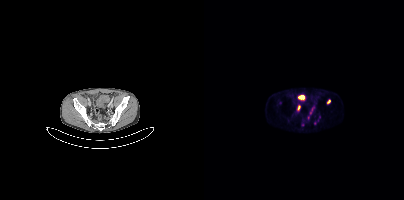
Coordinates are pixels of the whole 404×200 image, on the PET (right) panel. (showing 3 of 5 foci) PSMA-avid tumor lesion bounding boxes (x0, y0)-(x1, y1): (309, 105)-(314, 116) / (297, 105)-(300, 111). Small PSMA-avid focus (2 to 4 PET voxels across) near (center x, center y): (328, 101). Paired axial CT (left) and PSMA PET (right), 68Ga tracer.